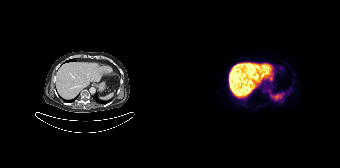
No tumor lesions annotated on this slice. Two-panel axial: CT | PSMA PET, [18F]PSMA-1007 tracer.